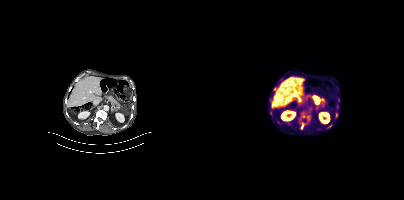
Coordinates are pixels of the whole 404×200 image, on the PET (right) panel. PSMA-avid tumor lesion bounding boxes (x0, y0)-(x1, y1): (300, 122)-(306, 129) | (307, 116)-(309, 120) | (327, 125)-(331, 128). Small PSMA-avid foci (2 to 4 PET voxels across) near (center x, center y): (273, 89) | (303, 116). Two-panel axial: CT | PSMA PET, 18F-PSMA tracer. PET matrix 200×200, 4.1 mm in-plane voxel size.